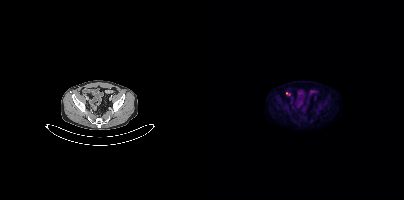
Two-panel axial: CT | PSMA PET, 18F tracer. Slice position z = -1596 mm. Only PSMA-avid lesion pieces thinner than 2 PET voxels on this slice (not listed).